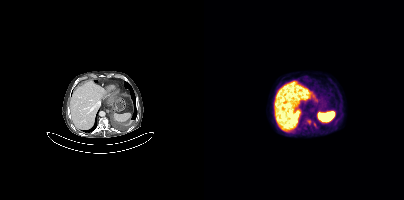
Coordinates are pixels of the whole 404×200 image, on the PET (right) panel. Small PSMA-avid foci (2 to 4 PET voxels across) near (center x, center y): (309, 121) (314, 124).
modality: PSMA PET/CT | tracer: 18F-PSMA | view: axial | PET matrix: 200×200